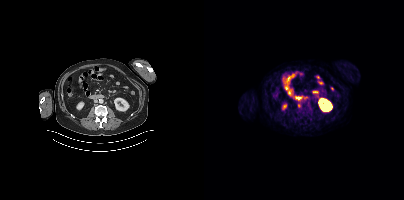
{"modality":"PSMA PET/CT","view":"axial","tracer":"68Ga-PSMA","image_size":[404,200],"boxes_on":"pet_panel","coord_format":"x0,y0,x1,y1","lesion_bboxes":[],"small_foci_centers":[[299,105]]}